Technique: Two-panel axial: CT | PSMA PET, [18F]PSMA-1007 tracer. acquired on Siemens Biograph mCT Flow 20.
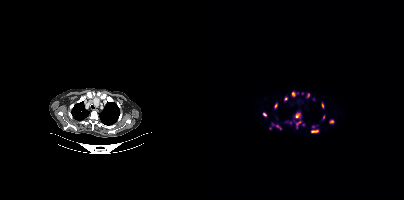
Findings: Coordinates are pixels of the whole 404×200 image, on the PET (right) panel. (showing 15 of 18 foci) PSMA-avid tumor lesion bounding boxes (x0,y0,x1,y1): [295,112,300,118]; [311,129,318,132]; [329,120,334,123]; [296,121,301,128]; [292,92,295,96]; [274,103,277,108]; [321,102,324,108]; [263,112,266,116]; [277,125,281,129]. Small PSMA-avid foci (2 to 4 PET voxels across) near (center x, center y): (285, 98); (323, 117); (273, 124); (270, 128); (308, 95); (313, 126).